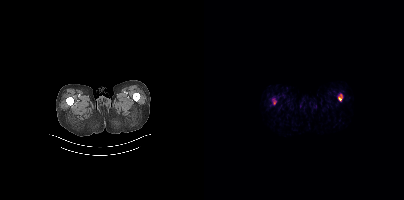
Left: CT. Right: PSMA PET, same axial level, 68Ga-PSMA tracer. Acquired on Siemens Biograph mCT Flow 20. Slice position z = 288 mm. PET matrix 200×200, 4.1 mm in-plane voxel size. This slice has no annotated PSMA-avid lesion.